Technique: Paired axial CT (left) and PSMA PET (right), 68Ga tracer. acquired on GE Discovery 690. slice position z = -370 mm. PET matrix 256×256, 2.7 mm in-plane voxel size.
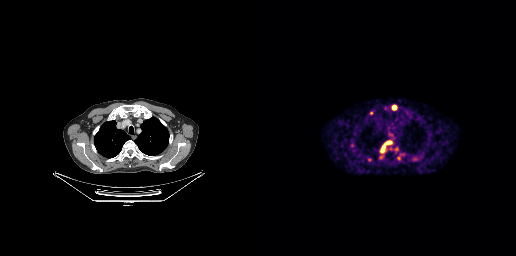
Findings: Coordinates are pixels of the whole 516×256 image, on the PET (right) panel. PSMA-avid tumor lesion bounding boxes (x0, y0)-(x1, y1): (381, 141)-(392, 152) / (397, 156)-(401, 160) / (393, 105)-(396, 109). Small PSMA-avid foci (2 to 4 PET voxels across) near (center x, center y): (396, 149) / (371, 112) / (381, 156).